modality: PSMA PET/CT | tracer: [18F]PSMA-1007 | view: axial
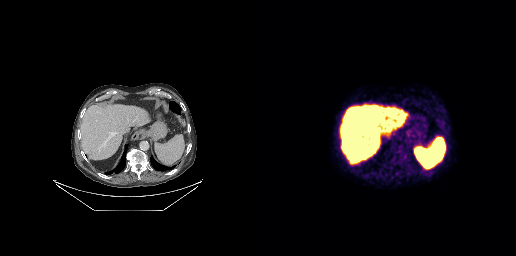
No tumor lesions annotated on this slice.